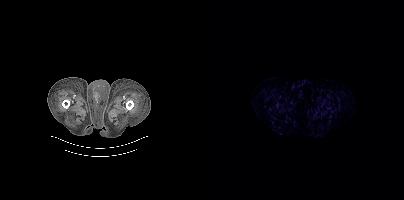
No PSMA-avid tumor lesions on this slice. Paired axial CT (left) and PSMA PET (right), 18F-PSMA tracer. Acquired on Siemens Biograph mCT Flow 20. Slice 6 of 344.